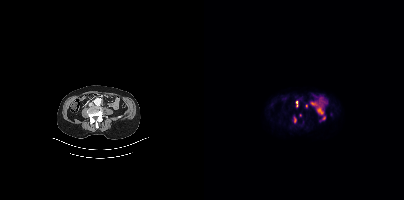
Technique: Paired axial CT (left) and PSMA PET (right), 68Ga-PSMA tracer. acquired on Siemens Biograph mCT Flow 20. PET matrix 200×200, 4.1 mm in-plane voxel size.
Findings: Coordinates are pixels of the whole 404×200 image, on the PET (right) panel. (showing 4 of 5 foci) PSMA-avid tumor lesion bounding box (x0,y0,x1,y1): [296,101,297,106]. Small PSMA-avid foci (2 to 4 PET voxels across) near (center x, center y): (306, 105) (324, 118) (294, 120).